Paired axial CT (left) and PSMA PET (right), [68Ga]Ga-PSMA-11 tracer. Slice position z = -1278 mm.
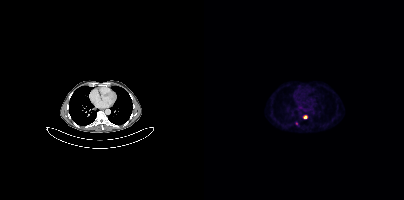
Coordinates are pixels of the whole 404×200 image, on the PET (right) panel. PSMA-avid tumor lesion bounding boxes:
| # | x0 | y0 | x1 | y1 |
|---|---|---|---|---|
| 1 | 303 | 115 | 307 | 118 |
Small PSMA-avid focus (2 to 4 PET voxels across) near (center x, center y): (296, 123).